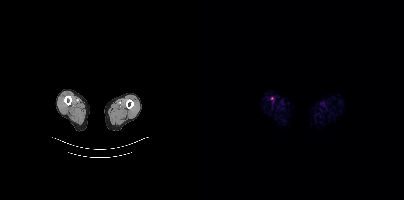
Findings: Coordinates are pixels of the whole 404×200 image, on the PET (right) panel. Small PSMA-avid focus (2 to 4 PET voxels across) near (center x, center y): (271, 98).
Technique: Left: CT. Right: PSMA PET, same axial level, 18F-PSMA tracer. PET matrix 200×200, 4.1 mm in-plane voxel size.